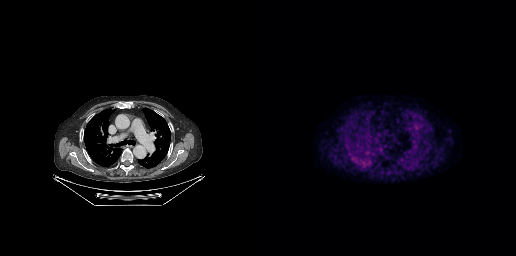
{"modality":"PSMA PET/CT","view":"axial","tracer":"[18F]PSMA-1007","image_size":[516,256],"boxes_on":"pet_panel","coord_format":"x0,y0,x1,y1","psma_avid_lesions":false}